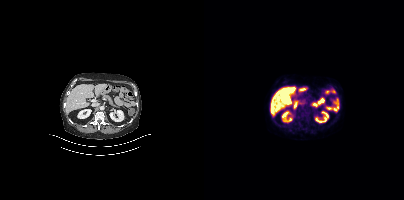
{"modality":"PSMA PET/CT","view":"axial","tracer":"[18F]PSMA-1007","image_size":[404,200],"boxes_on":"pet_panel","coord_format":"x0,y0,x1,y1","psma_avid_lesions":false}